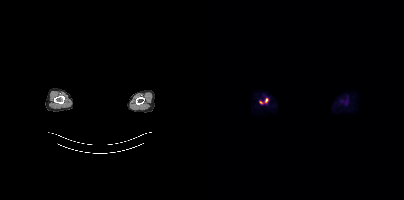
Coordinates are pixels of the whole 404×200 image, on the PET (right) panel. PSMA-avid tumor lesion bounding boxes:
| # | x0 | y0 | x1 | y1 |
|---|---|---|---|---|
| 1 | 265 | 98 | 268 | 102 |
Small PSMA-avid focus (2 to 4 PET voxels across) near (center x, center y): (261, 102).
Paired axial CT (left) and PSMA PET (right), [18F]PSMA-1007 tracer. An anonymization step blacked out a rectangle over the head in this scan.